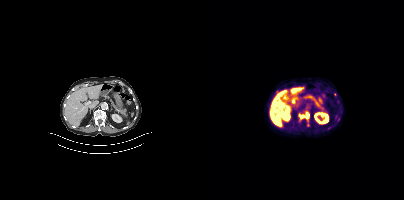
Two-panel axial: CT | PSMA PET, 18F-PSMA tracer. Acquired on Siemens Biograph mCT Flow 20. Slice 198 of 407. PET matrix 200×200, 4.1 mm in-plane voxel size. Coordinates are pixels of the whole 404×200 image, on the PET (right) panel. (showing 1 of 2 foci) PSMA-avid tumor lesion bounding box (x0, y0)-(x1, y1): (299, 112)-(309, 118).